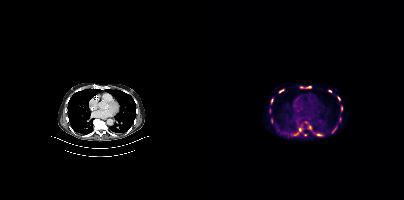
{"modality":"PSMA PET/CT","view":"axial","tracer":"18F","image_size":[404,200],"boxes_on":"pet_panel","coord_format":"x0,y0,x1,y1","partial":true,"lesion_bboxes":[[299,85,311,88],[294,128,302,135],[279,89,284,93],[337,96,340,100],[271,98,273,104],[308,125,311,129],[341,106,342,111],[317,134,321,135],[340,117,341,121],[332,128,335,132]],"small_foci_centers":[[329,91],[305,134]]}